Paired axial CT (left) and PSMA PET (right), 18F tracer. Acquired on GE Discovery 690. PET matrix 256×256, 2.7 mm in-plane voxel size.
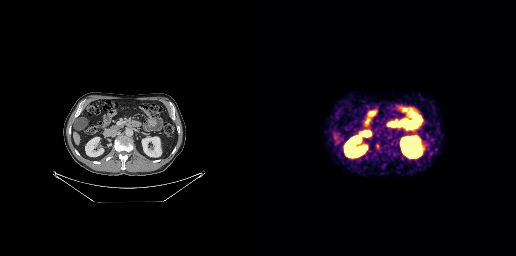
Coordinates are pixels of the whole 516×256 image, on the PET (right) panel. PSMA-avid tumor lesion bounding box (x0,y0,x1,y1): [383,145,388,148]. Small PSMA-avid focus (2 to 4 PET voxels across) near (center x, center y): (378, 145).